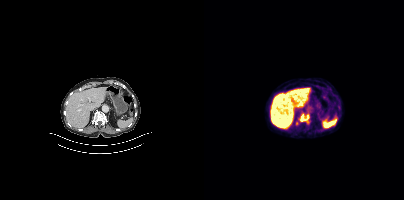
Two-panel axial: CT | PSMA PET, 18F tracer. Coordinates are pixels of the whole 404×200 image, on the PET (right) panel. PSMA-avid tumor lesion bounding box (x0,y0,x1,y1): [300,114,308,121]. Small PSMA-avid focus (2 to 4 PET voxels across) near (center x, center y): (296, 123).